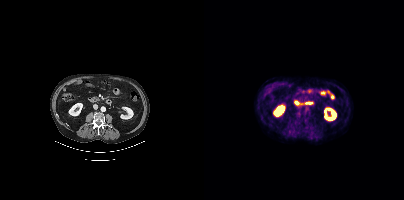
Two-panel axial: CT | PSMA PET, 18F tracer. PET matrix 200×200, 4.1 mm in-plane voxel size. This slice has no annotated PSMA-avid lesion.